modality: PSMA PET/CT | tracer: 18F | view: axial
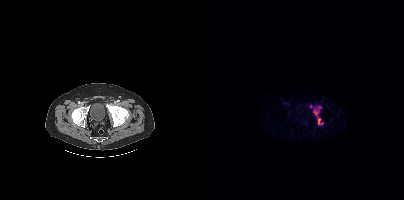
Coordinates are pixels of the whole 404×200 image, on the PET (right) panel. PSMA-avid tumor lesion bounding box (x0, y0)-(x1, y1): (313, 109)-(323, 124). Small PSMA-avid foci (2 to 4 PET voxels across) near (center x, center y): (319, 106); (310, 106).